modality: PSMA PET/CT | tracer: [68Ga]Ga-PSMA-11 | view: axial | PET matrix: 256×256
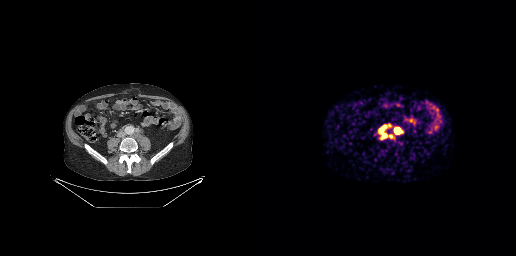
Coordinates are pixels of the whole 516×256 image, on the PET (right) panel. PSMA-avid tumor lesion bounding boxes (x1, y1, x2, y2): x1=378 y1=124 x2=390 y2=138; x1=395 y1=128 x2=402 y2=133. Small PSMA-avid focus (2 to 4 PET voxels across) near (center x, center y): (390, 136).